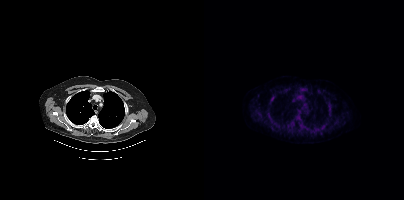
Left: CT. Right: PSMA PET, same axial level, 18F-PSMA tracer. Slice position z = -304 mm. No tumor lesions annotated on this slice.